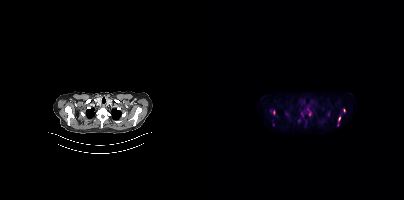
Coordinates are pixels of the whole 404×200 image, on the PET (right) panel. PSMA-avid tumor lesion bounding boxes (x0, y0)-(x1, y1): (338, 115)-(340, 121) / (343, 108)-(345, 112) / (285, 112)-(288, 116). Small PSMA-avid foci (2 to 4 PET voxels across) near (center x, center y): (273, 112) / (309, 113) / (328, 114) / (337, 125) / (301, 113).